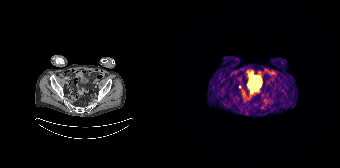
Findings: Coordinates are pixels of the whole 340×168 image, on the PET (right) panel. Small PSMA-avid focus (2 to 4 PET voxels across) near (center x, center y): (240, 87).
Technique: Two-panel axial: CT | PSMA PET, 68Ga tracer.